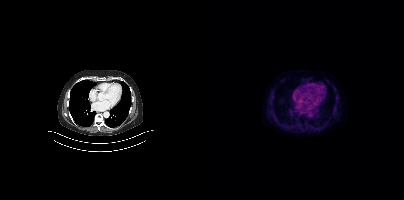
- Two-panel axial: CT | PSMA PET, 18F-PSMA tracer
Findings: Negative for PSMA-avid disease on this slice.